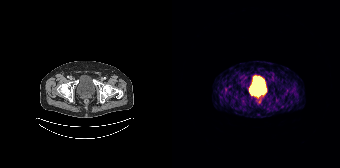
No tumor lesions annotated on this slice. Paired axial CT (left) and PSMA PET (right), 68Ga tracer. Acquired on Siemens Biograph 64-4R TruePoint.